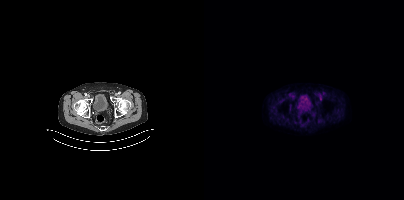
{"image_size":[404,200],"boxes_on":"pet_panel","coord_format":"x0,y0,x1,y1","psma_avid_lesions":false,"modality":"PSMA PET/CT","view":"axial","tracer":"18F-PSMA"}